Paired axial CT (left) and PSMA PET (right), [18F]PSMA-1007 tracer. Slice position z = -872 mm.
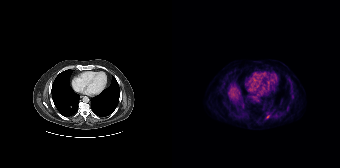
Coordinates are pixels of the whole 340×168 image, on the PET (right) panel. Small PSMA-avid focus (2 to 4 PET voxels across) near (center x, center y): (267, 116).